Technique: Two-panel axial: CT | PSMA PET, [18F]PSMA-1007 tracer. acquired on Siemens Biograph mCT Flow 20. slice position z = -204 mm.
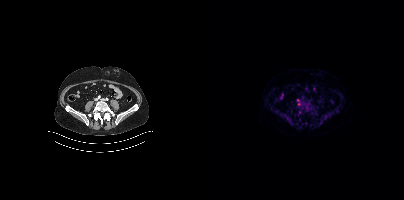
Findings: Only PSMA-avid lesion pieces thinner than 2 PET voxels on this slice (not listed).